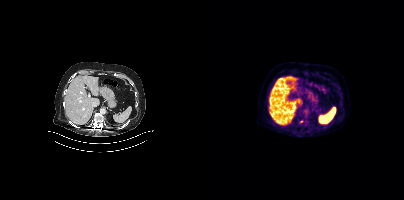
Findings: Only PSMA-avid lesion pieces thinner than 2 PET voxels on this slice (not listed).
- Paired axial CT (left) and PSMA PET (right), 18F tracer
- acquired on Siemens Biograph mCT Flow 20
- slice position z = -1150 mm
- PET matrix 200×200, 4.1 mm in-plane voxel size